- Two-panel axial: CT | PSMA PET, 68Ga-PSMA tracer
- acquired on Siemens Biograph mCT Flow 20
- slice 127 of 373
- PET matrix 200×200, 4.1 mm in-plane voxel size
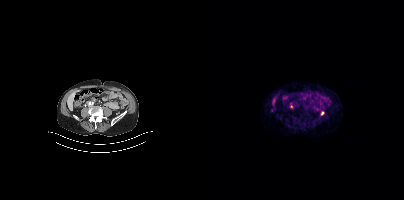
Findings: Coordinates are pixels of the whole 404×200 image, on the PET (right) panel. Small PSMA-avid foci (2 to 4 PET voxels across) near (center x, center y): (291, 106) / (322, 113).